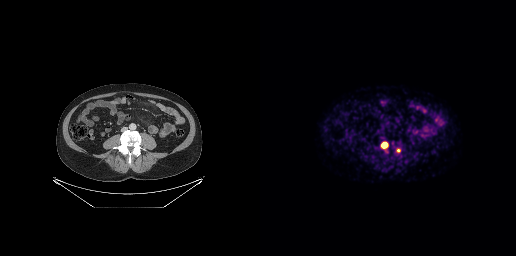
Coordinates are pixels of the whole 516×256 image, on the PET (right) panel. PSMA-avid tumor lesion bounding box (x1, y1, x2, y2): x1=381 y1=142 x2=387 y2=148. Small PSMA-avid focus (2 to 4 PET voxels across) near (center x, center y): (398, 150).